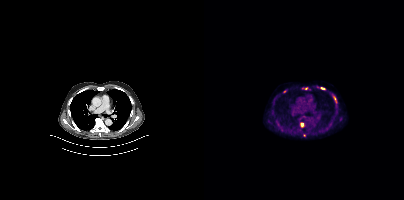
Findings: Coordinates are pixels of the whole 404×200 image, on the PET (right) panel. (showing 5 of 8 foci) PSMA-avid tumor lesion bounding boxes (x0,y0,x1,y1): [300,122,304,127], [320,87,325,89]. Small PSMA-avid foci (2 to 4 PET voxels across) near (center x, center y): (306, 88), (334, 98), (284, 91).
Technique: Paired axial CT (left) and PSMA PET (right), 18F-PSMA tracer. slice 286 of 405. PET matrix 200×200, 4.1 mm in-plane voxel size.